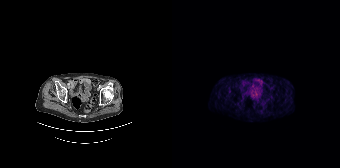
This slice has no annotated PSMA-avid lesion. Paired axial CT (left) and PSMA PET (right), 68Ga tracer. Acquired on Siemens Biograph 64-4R TruePoint. Slice 34 of 165.